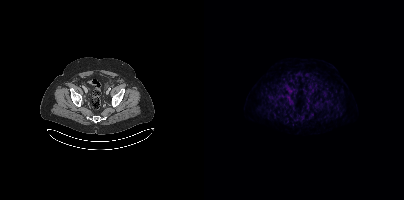
{"image_size":[404,200],"boxes_on":"pet_panel","coord_format":"x0,y0,x1,y1","lesion_bboxes":[],"small_foci_centers":[[291,103]],"modality":"PSMA PET/CT","view":"axial","tracer":"18F-PSMA"}